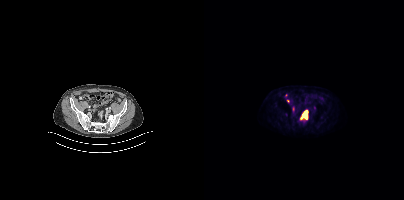
Coordinates are pixels of the whole 404×200 image, on the PET (right) panel. (showing 3 of 4 foci) PSMA-avid tumor lesion bounding box (x0,y0,x1,y1): [300,110,308,119]. Small PSMA-avid foci (2 to 4 PET voxels across) near (center x, center y): (288, 100) (286, 95).